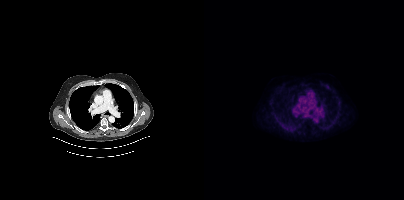
Findings: No tumor lesions annotated on this slice.
- Left: CT. Right: PSMA PET, same axial level, [18F]PSMA-1007 tracer